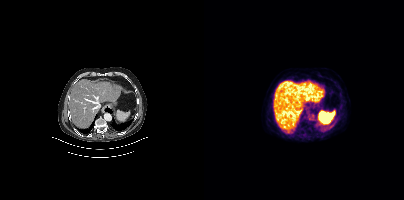
No tumor lesions annotated on this slice.